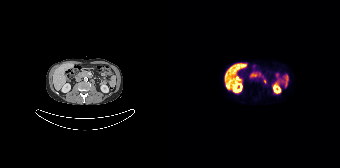
- Left: CT. Right: PSMA PET, same axial level, [18F]PSMA-1007 tracer
- slice position z = 1628 mm
Findings: Negative for PSMA-avid disease on this slice.